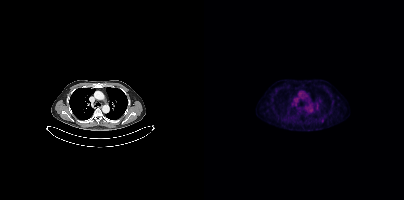
Paired axial CT (left) and PSMA PET (right), 18F tracer. Slice position z = -997 mm.
Coordinates are pixels of the whole 404×200 image, on the PET (right) panel. PSMA-avid tumor lesion bounding boxes:
| # | x0 | y0 | x1 | y1 |
|---|---|---|---|---|
| 1 | 321 | 118 | 323 | 122 |